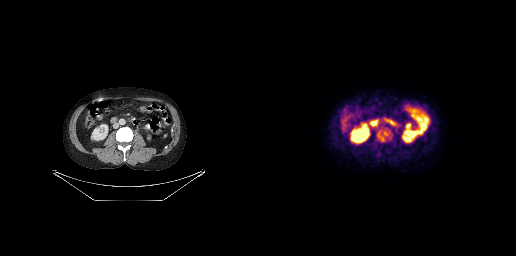
Coordinates are pixels of the whole 516×256 image, on the PET (right) panel. PSMA-avid tumor lesion bounding boxes (x0,y0,x1,y1): [377,131,384,141], [384,132,388,135]. Paired axial CT (left) and PSMA PET (right), 18F-PSMA tracer. Acquired on GE Discovery 690. Slice 140 of 299. PET matrix 256×256, 2.7 mm in-plane voxel size.